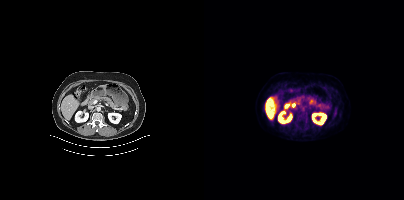
No PSMA-avid tumor lesions on this slice. Paired axial CT (left) and PSMA PET (right), 18F-PSMA tracer. Acquired on Siemens Biograph mCT Flow 20. PET matrix 200×200, 4.1 mm in-plane voxel size.